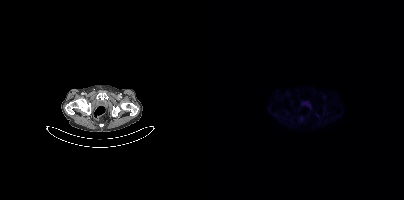
modality: PSMA PET/CT | tracer: [18F]PSMA-1007 | view: axial
No tumor lesions annotated on this slice.